Left: CT. Right: PSMA PET, same axial level, [18F]PSMA-1007 tracer. Acquired on Siemens Biograph mCT Flow 20. Slice 218 of 415. PET matrix 200×200, 4.1 mm in-plane voxel size.
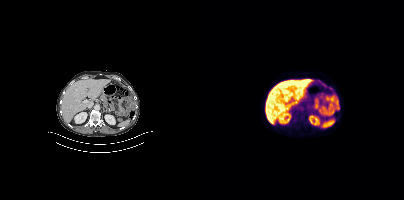
No PSMA-avid tumor lesions on this slice.